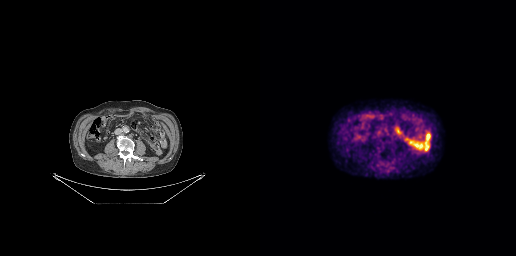
Findings: No tumor lesions annotated on this slice.
- Paired axial CT (left) and PSMA PET (right), [18F]PSMA-1007 tracer
- slice position z = -474 mm
- PET matrix 256×256, 2.7 mm in-plane voxel size